Technique: Two-panel axial: CT | PSMA PET, 18F tracer. PET matrix 200×200, 4.1 mm in-plane voxel size.
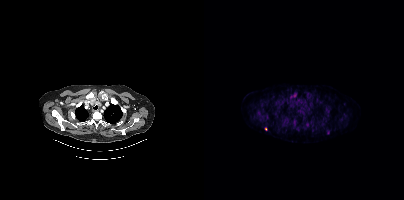
Findings: Coordinates are pixels of the whole 404×200 image, on the PET (right) panel. Small PSMA-avid foci (2 to 4 PET voxels across) near (center x, center y): (328, 132) (294, 95) (266, 129).